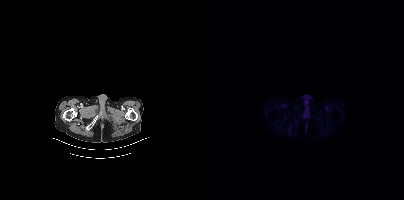
{"image_size":[404,200],"boxes_on":"pet_panel","coord_format":"x0,y0,x1,y1","psma_avid_lesions":false,"modality":"PSMA PET/CT","view":"axial","tracer":"68Ga-PSMA"}